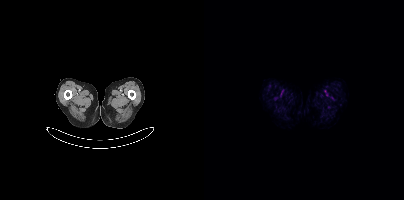
{"modality":"PSMA PET/CT","view":"axial","tracer":"18F-PSMA","image_size":[404,200],"boxes_on":"pet_panel","coord_format":"x0,y0,x1,y1","psma_avid_lesions":false}